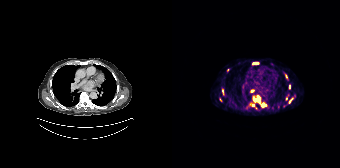
modality: PSMA PET/CT | tracer: 68Ga-PSMA | view: axial
Coordinates are pixels of the whole 340×168 image, on the PET (right) panel. (showing 10 of 11 foci) PSMA-avid tumor lesion bounding boxes (x1, y1, x2, y2): x1=253 y1=98 x2=259 y2=101 / x1=261 y1=103 x2=266 y2=107 / x1=253 y1=62 x2=258 y2=63. Small PSMA-avid foci (2 to 4 PET voxels across) near (center x, center y): (286, 75) / (286, 98) / (256, 108) / (289, 87) / (222, 91) / (289, 101) / (253, 105).